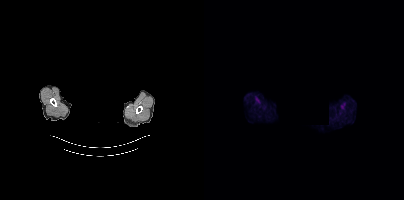
Facial anatomy redacted by setting a rectangular region of the head to black.
This slice has no annotated PSMA-avid lesion.